Left: CT. Right: PSMA PET, same axial level, 18F-PSMA tracer. Slice 254 of 427.
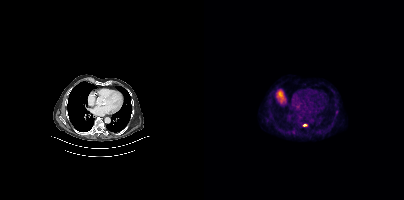
Coordinates are pixels of the whole 404×200 image, on the PET (right) panel. Small PSMA-avid focus (2 to 4 PET voxels across) near (center x, center y): (304, 125).